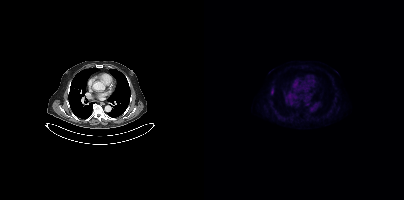
{"image_size":[404,200],"boxes_on":"pet_panel","coord_format":"x0,y0,x1,y1","lesion_bboxes":[],"small_foci_centers":[[272,91]],"modality":"PSMA PET/CT","view":"axial","tracer":"18F-PSMA"}